modality: PSMA PET/CT | tracer: 18F | view: axial | PET matrix: 200×200
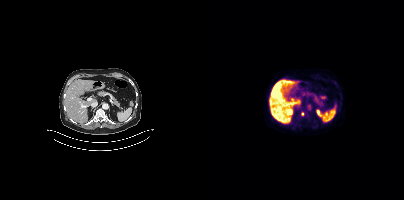
Coordinates are pixels of the whole 404×200 image, on the PET (right) panel. Small PSMA-avid focus (2 to 4 PET voxels across) near (center x, center y): (302, 113).